Two-panel axial: CT | PSMA PET, 18F-PSMA tracer. Slice 170 of 391. PET matrix 200×200, 4.1 mm in-plane voxel size.
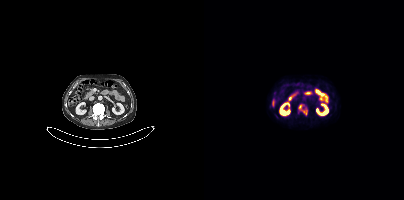
Coordinates are pixels of the whole 404×200 image, on the PET (right) panel. PSMA-avid tumor lesion bounding box (x1, y1, x2, y2): x1=298 y1=104 x2=307 y2=115.